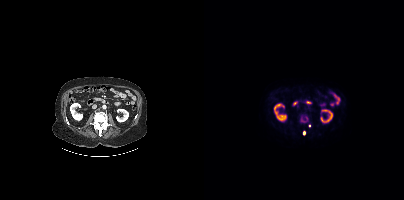
- Two-panel axial: CT | PSMA PET, 18F tracer
- PET matrix 200×200, 4.1 mm in-plane voxel size
Findings: Coordinates are pixels of the whole 404×200 image, on the PET (right) panel. (showing 1 of 2 foci) Small PSMA-avid focus (2 to 4 PET voxels across) near (center x, center y): (304, 132).